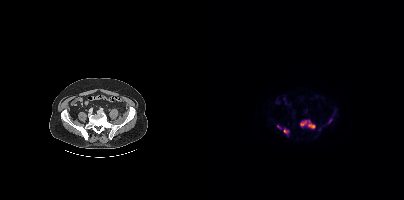
modality: PSMA PET/CT | tracer: [18F]PSMA-1007 | view: axial
Coordinates are pixels of the whole 404×200 image, on the PET (right) panel. PSMA-avid tumor lesion bounding boxes (x1, y1, x2, y2): x1=308 y1=120 x2=315 y2=128 / x1=300 y1=121 x2=306 y2=126 / x1=284 y1=129 x2=288 y2=133. Small PSMA-avid foci (2 to 4 PET voxels across) near (center x, center y): (330, 121) / (277, 126).